modality: PSMA PET/CT | tracer: [68Ga]Ga-PSMA-11 | view: axial | PET matrix: 200×200
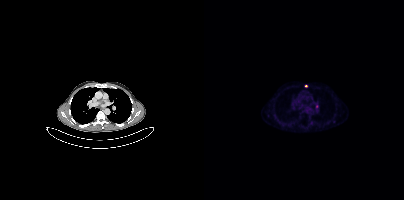
Coordinates are pixels of the whole 404×200 image, on the PET (right) panel. (showing 1 of 2 foci) Small PSMA-avid focus (2 to 4 PET voxels across) near (center x, center y): (306, 86).